modality: PSMA PET/CT | tracer: [18F]PSMA-1007 | view: axial
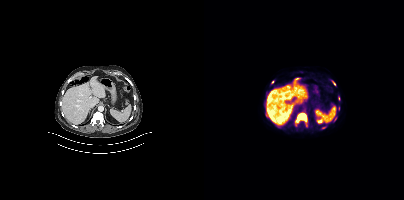
Coordinates are pixels of the whole 404×200 image, on the PET (right) panel. (showing 7 of 9 foci) PSMA-avid tumor lesion bounding box (x0, y0)-(x1, y1): (295, 113)-(307, 123). Small PSMA-avid foci (2 to 4 PET voxels across) near (center x, center y): (334, 119) / (323, 127) / (338, 98) / (338, 108) / (272, 82) / (334, 83).